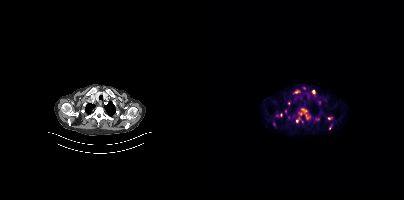
{"modality":"PSMA PET/CT","view":"axial","tracer":"18F","image_size":[404,200],"boxes_on":"pet_panel","coord_format":"x0,y0,x1,y1","lesion_bboxes":[[296,108,310,123],[275,113,282,117],[272,120,276,127],[312,90,315,94],[294,90,299,93]],"small_foci_centers":[[329,118],[288,102],[330,128],[285,111]]}